- Two-panel axial: CT | PSMA PET, 18F tracer
- slice 6 of 165
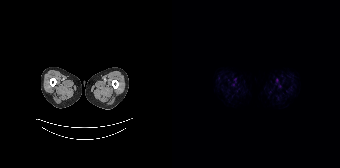
Findings: This slice has no annotated PSMA-avid lesion.